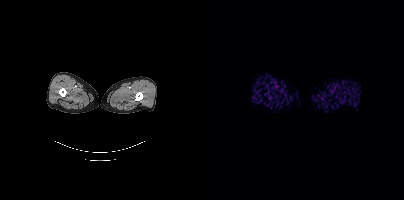
{"image_size":[404,200],"boxes_on":"pet_panel","coord_format":"x0,y0,x1,y1","psma_avid_lesions":false,"modality":"PSMA PET/CT","view":"axial","tracer":"[18F]PSMA-1007"}